Paired axial CT (left) and PSMA PET (right), [18F]PSMA-1007 tracer. Acquired on Siemens Biograph mCT Flow 20. Slice 447 of 464. Face de-identified by blanking a block of the head.
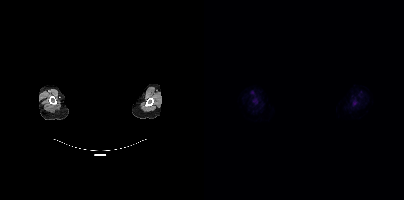
Coordinates are pixels of the whole 404×200 image, on the PET (right) panel. PSMA-avid tumor lesion bounding boxes (x1, y1, x2, y2): x1=252 y1=98 x2=258 y2=103 / x1=353 y1=101 x2=356 y2=105.